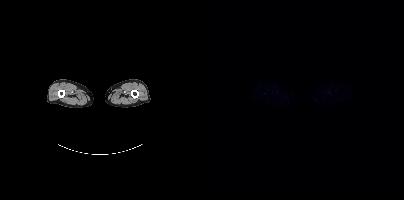
No tumor lesions annotated on this slice.